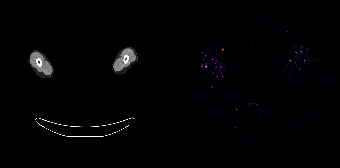
{"image_size":[340,168],"boxes_on":"pet_panel","coord_format":"x0,y0,x1,y1","psma_avid_lesions":false,"modality":"PSMA PET/CT","view":"axial","tracer":"68Ga","deidentification":"head region blacked out before release"}